Paired axial CT (left) and PSMA PET (right), [18F]PSMA-1007 tracer. Acquired on GE Discovery 690. Slice 221 of 263. PET matrix 256×256, 2.7 mm in-plane voxel size.
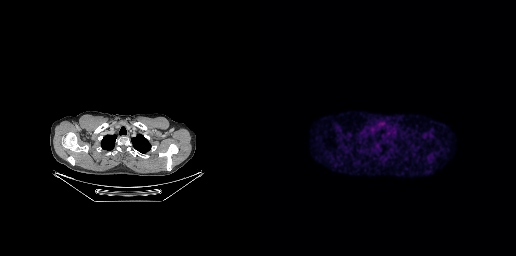
Negative for PSMA-avid disease on this slice.